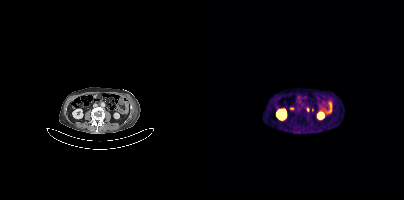
Two-panel axial: CT | PSMA PET, 68Ga tracer. Acquired on Siemens Biograph mCT Flow 20. PET matrix 200×200, 4.1 mm in-plane voxel size. Coordinates are pixels of the whole 404×200 image, on the PET (right) panel. PSMA-avid tumor lesion bounding box (x0, y0)-(x1, y1): (307, 107)-(309, 111).